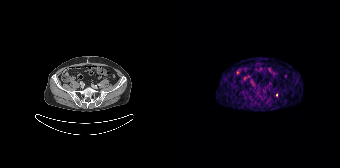
Only PSMA-avid lesion pieces thinner than 2 PET voxels on this slice (not listed). Paired axial CT (left) and PSMA PET (right), [68Ga]Ga-PSMA-11 tracer. PET matrix 168×168, 4.1 mm in-plane voxel size.